Two-panel axial: CT | PSMA PET, 18F-PSMA tracer. Head region blanked for anonymization (face removed).
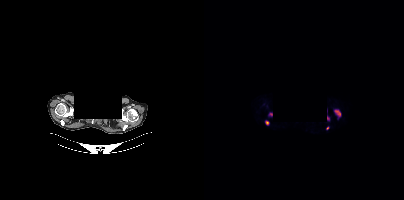
Coordinates are pixels of the whole 404×200 image, on the PET (right) panel. PSMA-avid tumor lesion bounding boxes (x0, y0)-(x1, y1): (334, 109)-(341, 116) / (265, 120)-(269, 125) / (269, 112)-(272, 116). Small PSMA-avid focus (2 to 4 PET voxels across) near (center x, center y): (327, 128).